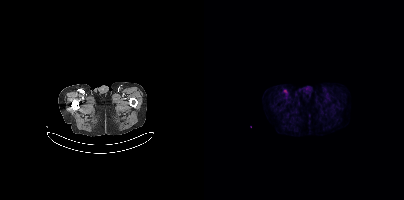
Technique: Two-panel axial: CT | PSMA PET, 18F tracer. slice 37 of 425. PET matrix 200×200, 4.1 mm in-plane voxel size.
Findings: Coordinates are pixels of the whole 404×200 image, on the PET (right) panel. Small PSMA-avid focus (2 to 4 PET voxels across) near (center x, center y): (285, 91).